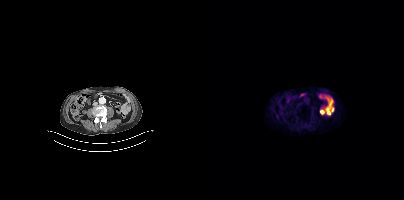
No PSMA-avid tumor lesions on this slice.